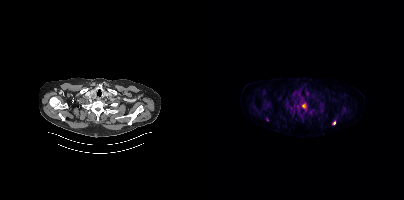
Technique: Two-panel axial: CT | PSMA PET, 18F tracer.
Findings: Coordinates are pixels of the whole 404×200 image, on the PET (right) panel. PSMA-avid tumor lesion bounding boxes (x0,y0,x1,y1): [285,103,296,112], [299,97,304,102], [342,108,347,113], [320,107,323,112]. Small PSMA-avid foci (2 to 4 PET voxels across) near (center x, center y): (303, 105), (334, 122), (262, 105).